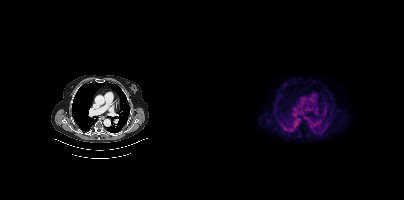
{"modality":"PSMA PET/CT","view":"axial","tracer":"[18F]PSMA-1007","image_size":[404,200],"boxes_on":"pet_panel","coord_format":"x0,y0,x1,y1","psma_avid_lesions":false}